Paired axial CT (left) and PSMA PET (right), 68Ga-PSMA tracer. Slice 94 of 195. PET matrix 168×168, 4.1 mm in-plane voxel size.
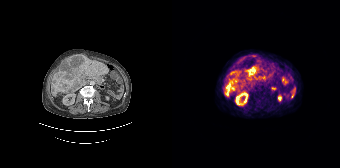
Coordinates are pixels of the whole 340×168 image, on the PET (right) panel. PSMA-avid tumor lesion bounding boxes (x0,y0,x1,y1): [224,81,234,96] [247,67,255,75] [236,68,242,74]. Small PSMA-avid foci (2 to 4 PET voxels across) near (center x, center y): (232, 71) (234, 80).